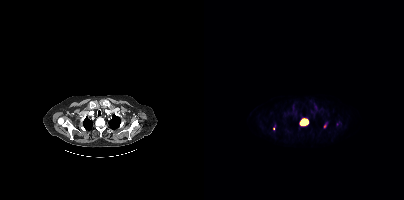
modality: PSMA PET/CT | tracer: 18F | view: axial
Coordinates are pixels of the whole 404×200 image, on the PET (right) panel. PSMA-avid tumor lesion bounding box (x0, y0)-(x1, y1): (300, 117)-(309, 125). Small PSMA-avid foci (2 to 4 PET voxels across) near (center x, center y): (273, 128) / (324, 126).